modality: PSMA PET/CT | tracer: 18F-PSMA | view: axial
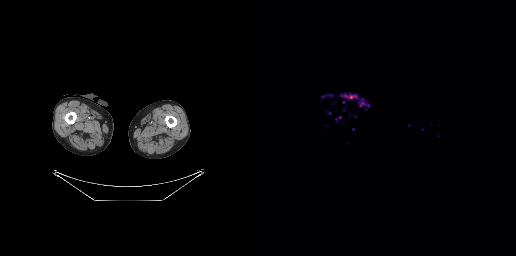
Negative for PSMA-avid disease on this slice.